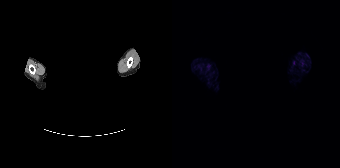
Negative for PSMA-avid disease on this slice.
de-identification: head region blacked out before release | modality: PSMA PET/CT | tracer: [68Ga]Ga-PSMA-11 | view: axial